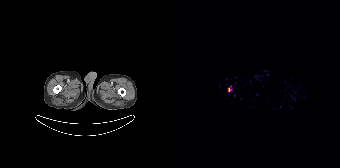
Technique: Two-panel axial: CT | PSMA PET, 18F-PSMA tracer. acquired on Siemens Biograph 64-4R TruePoint. slice 2 of 165. PET matrix 168×168, 4.1 mm in-plane voxel size.
Findings: Coordinates are pixels of the whole 340×168 image, on the PET (right) panel. PSMA-avid tumor lesion bounding box (x1, y1, x2, y2): x1=228 y1=86 x2=232 y2=92.